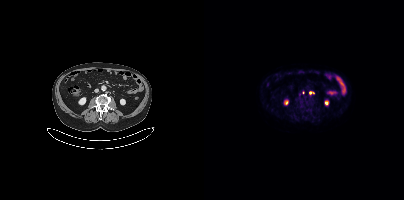
modality: PSMA PET/CT | tracer: 18F-PSMA | view: axial
This slice has no annotated PSMA-avid lesion.